Two-panel axial: CT | PSMA PET, 18F-PSMA tracer. Acquired on Siemens Biograph mCT Flow 20.
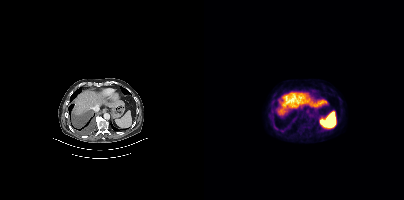
Coordinates are pixels of the whole 404×200 image, on the PET (right) panel. PSMA-avid tumor lesion bounding boxes (x0, y0)-(x1, y1): (273, 124)-(278, 130) / (283, 127)-(288, 131).